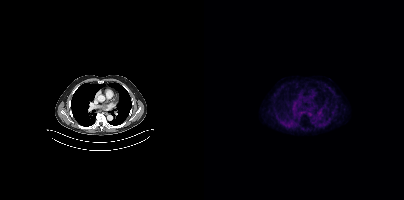
No PSMA-avid tumor lesions on this slice.